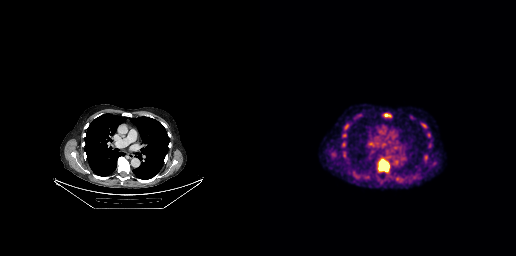
Coordinates are pixels of the whole 516×256 image, on the PET (right) panel. PSMA-avid tumor lesion bounding boxes (x1, y1, x2, y2): x1=378 y1=158 x2=389 y2=172; x1=344 y1=123 x2=349 y2=129; x1=384 y1=113 x2=390 y2=116. Small PSMA-avid foci (2 to 4 PET voxels across) near (center x, center y): (397, 179); (342, 144).